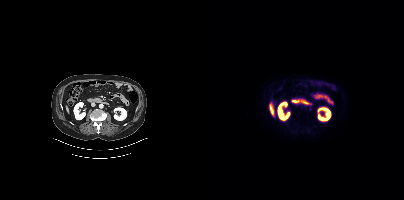
{"image_size":[404,200],"boxes_on":"pet_panel","coord_format":"x0,y0,x1,y1","psma_avid_lesions":false,"modality":"PSMA PET/CT","view":"axial","tracer":"18F"}